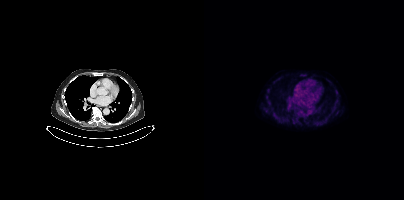
Only PSMA-avid lesion pieces thinner than 2 PET voxels on this slice (not listed).